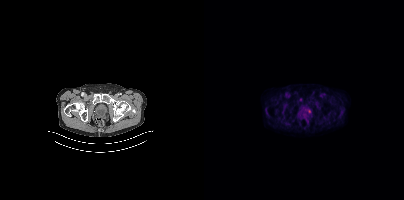
Technique: Paired axial CT (left) and PSMA PET (right), 18F tracer. acquired on Siemens Biograph mCT Flow 20. PET matrix 200×200, 4.1 mm in-plane voxel size.
Findings: Only PSMA-avid lesion pieces thinner than 2 PET voxels on this slice (not listed).